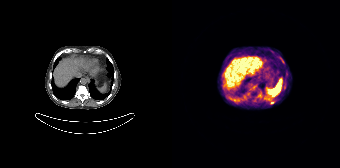
- Left: CT. Right: PSMA PET, same axial level, 68Ga tracer
- acquired on Siemens Biograph 64-4R TruePoint
- slice 99 of 165
- PET matrix 168×168, 4.1 mm in-plane voxel size
Findings: Coordinates are pixels of the whole 340×168 image, on the PET (right) panel. Small PSMA-avid foci (2 to 4 PET voxels across) near (center x, center y): (272, 102) | (281, 59).